modality: PSMA PET/CT | tracer: 18F | view: axial
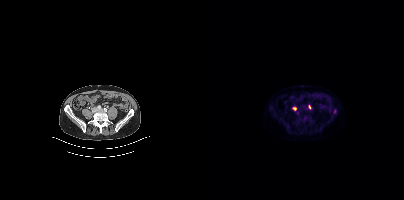
Coordinates are pixels of the whole 404×200 image, on the PET (right) panel. PSMA-avid tumor lesion bounding box (x0, y0)-(x1, y1): (309, 105)-(311, 109). Small PSMA-avid foci (2 to 4 PET voxels across) near (center x, center y): (294, 108); (334, 111).